Technique: Two-panel axial: CT | PSMA PET, 68Ga-PSMA tracer. acquired on Siemens Biograph 64-4R TruePoint. slice 70 of 165.
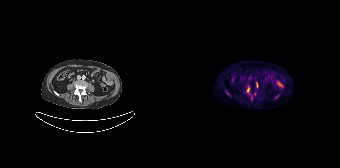
Findings: Coordinates are pixels of the whole 340×168 image, on the PET (right) panel. (showing 3 of 4 foci) PSMA-avid tumor lesion bounding boxes (x0, y0)-(x1, y1): (247, 87)-(249, 92) / (226, 91)-(229, 95) / (256, 82)-(257, 87).